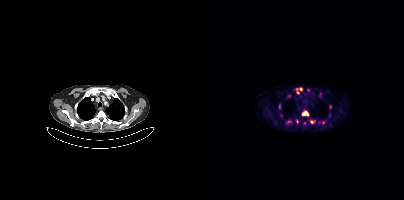
Coordinates are pixels of the whole 404×200 image, on the PET (right) panel. PSMA-avid tumor lesion bounding boxes (partial; 4 more foci not listed):
| # | x0 | y0 | x1 | y1 |
|---|---|---|---|---|
| 1 | 302 | 110 | 308 | 115 |
| 2 | 279 | 104 | 280 | 108 |
| 3 | 310 | 121 | 314 | 123 |
Small PSMA-avid foci (2 to 4 PET voxels across) near (center x, center y): (287, 121); (301, 89); (323, 122); (297, 92); (330, 106).
Two-panel axial: CT | PSMA PET, 18F tracer. Acquired on Siemens Biograph mCT Flow 20. Slice 328 of 415. PET matrix 200×200, 4.1 mm in-plane voxel size.